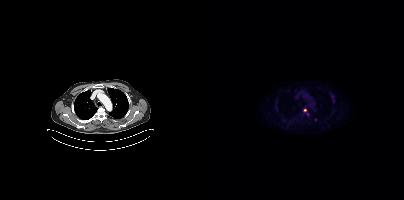
modality: PSMA PET/CT | tracer: 18F | view: axial
Coordinates are pixels of the whole 404×200 image, on the PET (right) panel. (showing 3 of 5 foci) Small PSMA-avid foci (2 to 4 PET voxels across) near (center x, center y): (332, 96) | (307, 113) | (297, 120).